The face region was removed for patient privacy by blanking a rectangle over the head. Paired axial CT (left) and PSMA PET (right), [68Ga]Ga-PSMA-11 tracer. Slice position z = -198 mm. PET matrix 168×168, 4.1 mm in-plane voxel size.
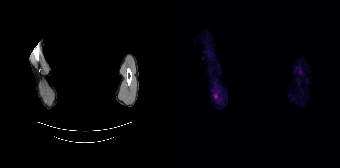
Negative for PSMA-avid disease on this slice.